Left: CT. Right: PSMA PET, same axial level, [68Ga]Ga-PSMA-11 tracer. Acquired on Siemens Biograph 64-4R TruePoint. Slice position z = -1380 mm.
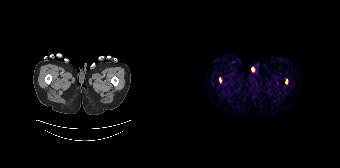
Coordinates are pixels of the whole 340×168 image, on the PET (right) panel. PSMA-avid tumor lesion bounding box (x0, y0)-(x1, y1): (219, 77)-(221, 82). Small PSMA-avid focus (2 to 4 PET voxels across) near (center x, center y): (286, 82).